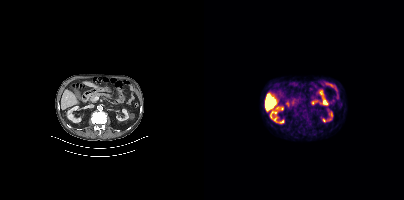
Technique: Left: CT. Right: PSMA PET, same axial level, 18F tracer. acquired on Siemens Biograph mCT Flow 20. slice 180 of 427.
Findings: No PSMA-avid tumor lesions on this slice.